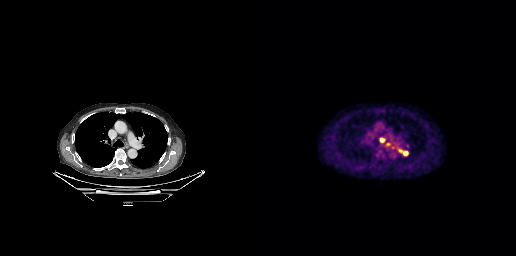
Paired axial CT (left) and PSMA PET (right), 18F-PSMA tracer. Slice 197 of 263. PET matrix 256×256, 2.7 mm in-plane voxel size.
Coordinates are pixels of the whole 516×256 image, on the PET (right) panel. PSMA-avid tumor lesion bounding boxes:
| # | x0 | y0 | x1 | y1 |
|---|---|---|---|---|
| 1 | 398 | 149 | 408 | 155 |
| 2 | 380 | 138 | 384 | 142 |
Small PSMA-avid foci (2 to 4 PET voxels across) near (center x, center y): (392, 147); (388, 143).